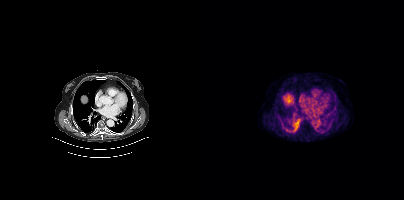
Negative for PSMA-avid disease on this slice. Paired axial CT (left) and PSMA PET (right), 18F tracer. Slice position z = -1040 mm. PET matrix 200×200, 4.1 mm in-plane voxel size.